modality: PSMA PET/CT | tracer: 18F | view: axial
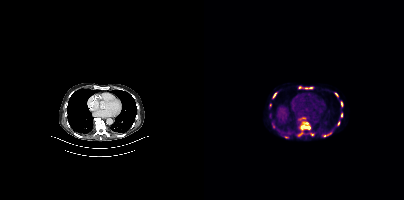
Coordinates are pixels of the whole 404×200 image, on the PET (right) panel. (showing 11 of 12 foci) PSMA-avid tumor lesion bounding boxes (x1, y1, x2, y2): x1=299 y1=121 x2=310 y2=130 | x1=298 y1=86 x2=311 y2=89 | x1=272 y1=92 x2=277 y2=98 | x1=340 y1=101 x2=343 y2=107 | x1=324 y1=132 x2=331 y2=136 | x1=298 y1=132 x2=302 y2=136 | x1=335 y1=92 x2=338 y2=97 | x1=337 y1=121 x2=340 y2=125 | x1=341 y1=112 x2=342 y2=117. Small PSMA-avid foci (2 to 4 PET voxels across) near (center x, center y): (312, 134) | (273, 126).